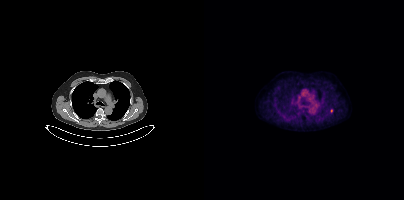
modality: PSMA PET/CT | tracer: 18F-PSMA | view: axial
Coordinates are pixels of the whole 404×200 image, on the PET (right) panel. Small PSMA-avid focus (2 to 4 PET voxels across) near (center x, center y): (331, 110).